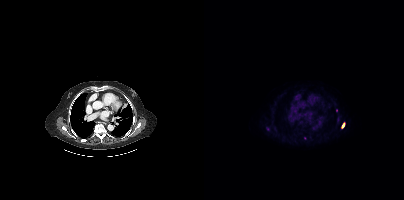
Coordinates are pixels of the whole 404×200 image, on the PET (right) panel. PSMA-avid tumor lesion bounding box (x0, y0)-(x1, y1): (342, 123)-(344, 127). Paired axial CT (left) and PSMA PET (right), 18F tracer. Acquired on Siemens Biograph mCT Flow 20. PET matrix 200×200, 4.1 mm in-plane voxel size.